Technique: Two-panel axial: CT | PSMA PET, [18F]PSMA-1007 tracer.
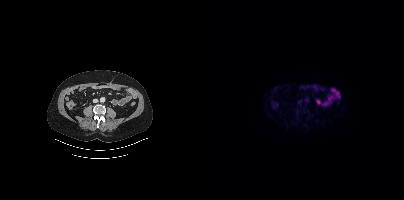
Findings: No tumor lesions annotated on this slice.